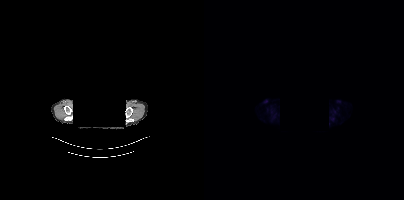
Head region blanked for anonymization (face removed). Paired axial CT (left) and PSMA PET (right), 18F tracer. PET matrix 200×200, 4.1 mm in-plane voxel size. Negative for PSMA-avid disease on this slice.